modality: PSMA PET/CT | tracer: 18F | view: axial
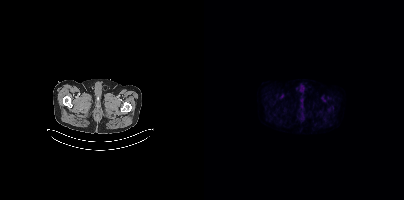
Negative for PSMA-avid disease on this slice.